Two-panel axial: CT | PSMA PET, 18F tracer.
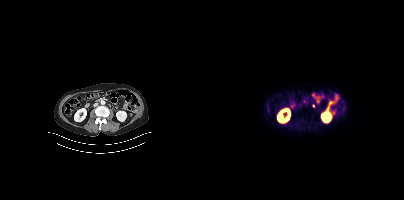
Coordinates are pixels of the whole 404×200 image, on the PET (right) panel. Small PSMA-avid foci (2 to 4 PET voxels across) near (center x, center y): (304, 101); (313, 106).